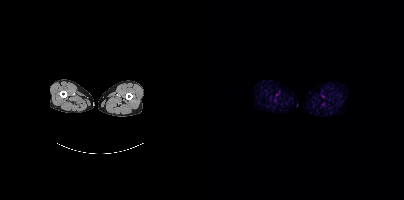
Paired axial CT (left) and PSMA PET (right), 18F-PSMA tracer. Slice 7 of 415. PET matrix 200×200, 4.1 mm in-plane voxel size. Negative for PSMA-avid disease on this slice.